- Two-panel axial: CT | PSMA PET, 18F tracer
- slice position z = -508 mm
- PET matrix 200×200, 4.1 mm in-plane voxel size
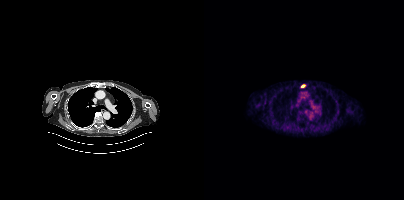
Findings: Coordinates are pixels of the whole 404×200 image, on the PET (right) panel. PSMA-avid tumor lesion bounding box (x0,y0,x1,y1): [301,85,305,87].